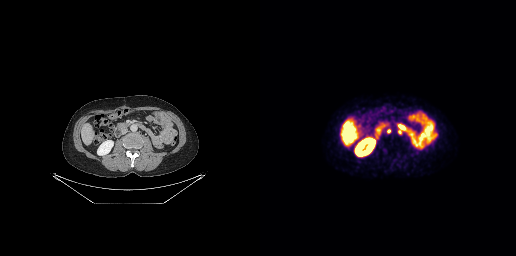
Findings: Coordinates are pixels of the whole 516×256 image, on the PET (right) panel. PSMA-avid tumor lesion bounding box (x0, y0)-(x1, y1): (398, 129)-(401, 133). Small PSMA-avid focus (2 to 4 PET voxels across) near (center x, center y): (388, 130).
Technique: Paired axial CT (left) and PSMA PET (right), 18F tracer. PET matrix 256×256, 2.7 mm in-plane voxel size.